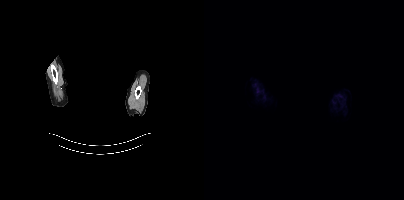
The head region is masked for de-identification. Left: CT. Right: PSMA PET, same axial level, 18F-PSMA tracer. Acquired on Siemens Biograph mCT Flow 20. Slice 362 of 401. PET matrix 200×200, 4.1 mm in-plane voxel size. No PSMA-avid tumor lesions on this slice.